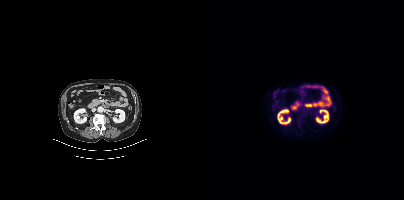
modality: PSMA PET/CT | tracer: 18F | view: axial
Negative for PSMA-avid disease on this slice.